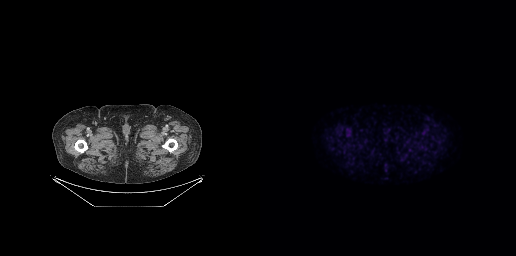
Technique: Paired axial CT (left) and PSMA PET (right), 18F-PSMA tracer. slice position z = -862 mm. PET matrix 256×256, 2.7 mm in-plane voxel size.
Findings: No PSMA-avid tumor lesions on this slice.